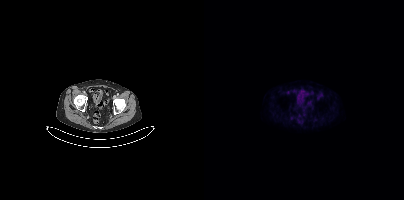
- Left: CT. Right: PSMA PET, same axial level, 18F-PSMA tracer
- PET matrix 200×200, 4.1 mm in-plane voxel size
Findings: No PSMA-avid tumor lesions on this slice.